Paired axial CT (left) and PSMA PET (right), 18F tracer. Acquired on Siemens Biograph mCT Flow 20. PET matrix 200×200, 4.1 mm in-plane voxel size.
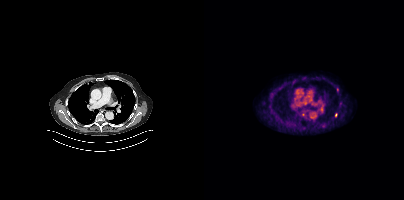
Coordinates are pixels of the whole 404×200 image, on the PET (right) panel. PSMA-avid tumor lesion bounding boxes:
| # | x0 | y0 | x1 | y1 |
|---|---|---|---|---|
| 1 | 335 | 113 | 337 | 117 |
Small PSMA-avid foci (2 to 4 PET voxels across) near (center x, center y): (337, 89); (303, 114).